Two-panel axial: CT | PSMA PET, 18F-PSMA tracer. Acquired on Siemens Biograph mCT Flow 20. PET matrix 200×200, 4.1 mm in-plane voxel size.
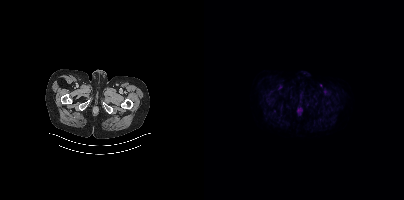
No tumor lesions annotated on this slice.